modality: PSMA PET/CT | tracer: 18F | view: axial
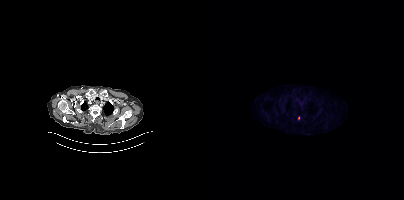
Coordinates are pixels of the whole 404×200 image, on the PET (right) panel. Small PSMA-avid focus (2 to 4 PET voxels across) near (center x, center y): (299, 117).